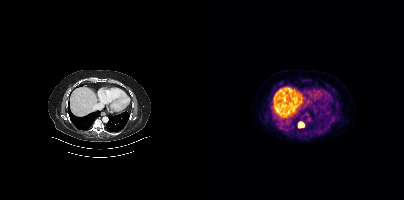
modality: PSMA PET/CT | tracer: [18F]PSMA-1007 | view: axial
Coordinates are pixels of the whole 404×200 image, on the PET (right) panel. PSMA-avid tumor lesion bounding box (x0,y0,x1,y1): [298,122,303,127].